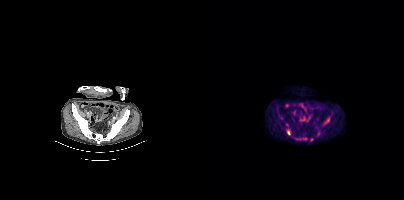
Coordinates are pixels of the whole 404×200 image, on the PET (right) panel. PSMA-avid tumor lesion bounding boxes (x0,y0,x1,y1): [293,136,307,140], [325,117,329,123], [287,130,290,134]. Small PSMA-avid foci (2 to 4 PET voxels across) near (center x, center y): (311, 139), (318, 133).